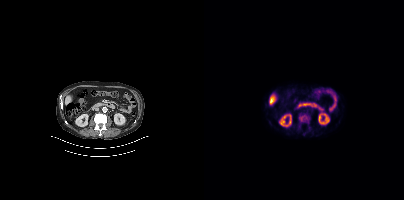
- Two-panel axial: CT | PSMA PET, 18F tracer
- acquired on Siemens Biograph mCT Flow 20
Findings: Coordinates are pixels of the whole 404×200 image, on the PET (right) panel. PSMA-avid tumor lesion bounding box (x0,y0,x1,y1): [299,114,309,123].